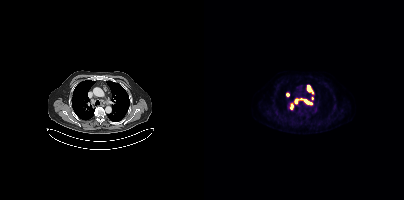
modality: PSMA PET/CT | tracer: [18F]PSMA-1007 | view: axial | PET matrix: 200×200
Coordinates are pixels of the whole 404×200 image, on the PET (right) panel. PSMA-avid tumor lesion bounding boxes (x1, y1, x2, y2): x1=301 y1=99 x2=312 y2=104 | x1=295 y1=99 x2=297 y2=103.